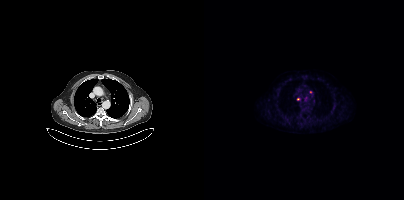
Coordinates are pixels of the whole 404×200 image, on the PET (right) panel. Small PSMA-avid foci (2 to 4 PET voxels across) near (center x, center y): (298, 99) | (310, 91).